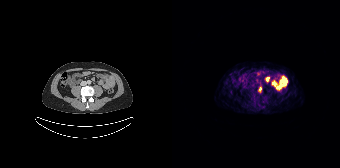
Findings: Coordinates are pixels of the whole 340×168 image, on the PET (right) panel. PSMA-avid tumor lesion bounding box (x0,y0,x1,y1): [259,87,261,91].
Technique: Paired axial CT (left) and PSMA PET (right), 68Ga-PSMA tracer. slice 83 of 195. PET matrix 168×168, 4.1 mm in-plane voxel size.